Technique: Paired axial CT (left) and PSMA PET (right), [18F]PSMA-1007 tracer. acquired on Siemens Biograph mCT Flow 20. slice position z = -1042 mm. PET matrix 200×200, 4.1 mm in-plane voxel size.
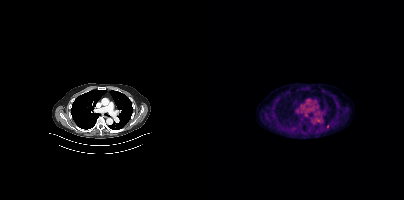
Findings: Coordinates are pixels of the whole 404×200 image, on the PET (right) panel. PSMA-avid tumor lesion bounding boxes (x0,y0,x1,y1): [316,118,320,122], [326,124,329,128].